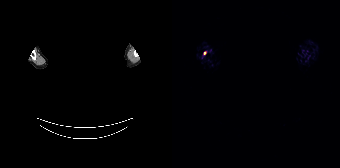
modality: PSMA PET/CT | tracer: 68Ga | view: axial | PET matrix: 168×168 | redaction: facial region redacted
No PSMA-avid tumor lesions on this slice.